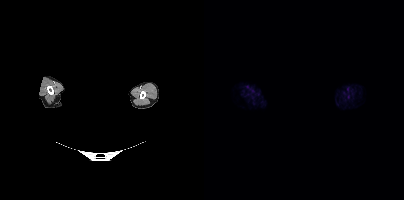
Findings: This slice has no annotated PSMA-avid lesion.
Technique: Two-panel axial: CT | PSMA PET, 18F-PSMA tracer. slice 419 of 438.
Note: Face de-identified by blanking a block of the head.